- Left: CT. Right: PSMA PET, same axial level, 18F tracer
- slice 164 of 427
- PET matrix 200×200, 4.1 mm in-plane voxel size
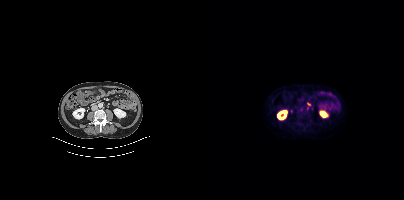
Findings: Coordinates are pixels of the whole 404×200 image, on the PET (right) panel. Small PSMA-avid focus (2 to 4 PET voxels across) near (center x, center y): (308, 104).